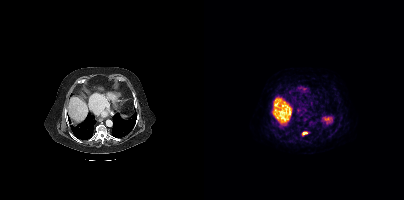
Findings: Coordinates are pixels of the whole 404×200 image, on the PET (right) panel. PSMA-avid tumor lesion bounding box (x0, y0)-(x1, y1): (302, 131)-(307, 135).
- Two-panel axial: CT | PSMA PET, [68Ga]Ga-PSMA-11 tracer